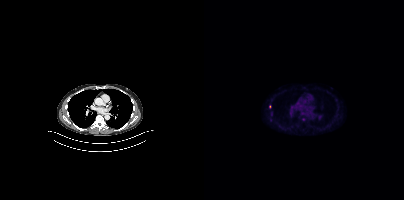
Only PSMA-avid lesion pieces thinner than 2 PET voxels on this slice (not listed). Two-panel axial: CT | PSMA PET, [18F]PSMA-1007 tracer.